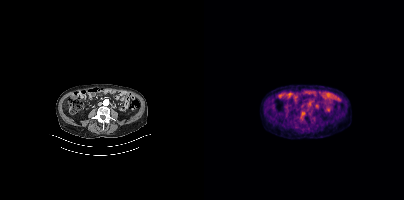
{"modality":"PSMA PET/CT","view":"axial","tracer":"18F","image_size":[404,200],"boxes_on":"pet_panel","coord_format":"x0,y0,x1,y1","psma_avid_lesions":false}